Technique: Two-panel axial: CT | PSMA PET, [18F]PSMA-1007 tracer. slice 376 of 393. PET matrix 200×200, 4.1 mm in-plane voxel size.
Note: A rectangular block over the head has been blanked out for de-identification.
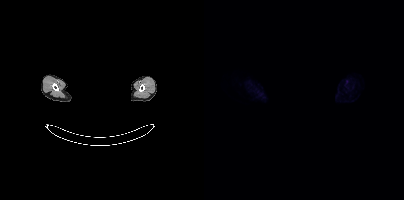
Findings: This slice has no annotated PSMA-avid lesion.